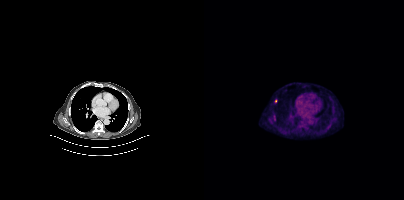
Two-panel axial: CT | PSMA PET, 18F tracer. Acquired on Siemens Biograph mCT Flow 20. Coordinates are pixels of the whole 404×200 image, on the PET (right) panel. Small PSMA-avid foci (2 to 4 PET voxels across) near (center x, center y): (274, 118); (275, 101).